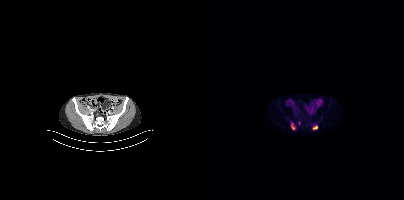
{"modality":"PSMA PET/CT","view":"axial","tracer":"18F-PSMA","image_size":[404,200],"boxes_on":"pet_panel","coord_format":"x0,y0,x1,y1","lesion_bboxes":[[313,126,317,129],[292,125,294,129]]}